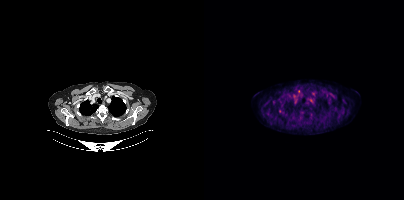
Findings: Coordinates are pixels of the whole 404×200 image, on the PET (right) panel. Small PSMA-avid focus (2 to 4 PET voxels across) near (center x, center y): (279, 111).
- Left: CT. Right: PSMA PET, same axial level, 18F-PSMA tracer